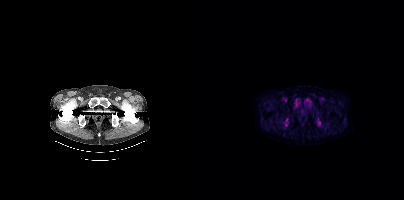
Left: CT. Right: PSMA PET, same axial level, [18F]PSMA-1007 tracer. Slice 57 of 438. Negative for PSMA-avid disease on this slice.